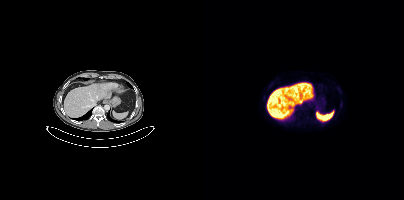
{"modality":"PSMA PET/CT","view":"axial","tracer":"[18F]PSMA-1007","image_size":[404,200],"boxes_on":"pet_panel","coord_format":"x0,y0,x1,y1","psma_avid_lesions":false}